Left: CT. Right: PSMA PET, same axial level, 18F tracer. Slice 140 of 391.
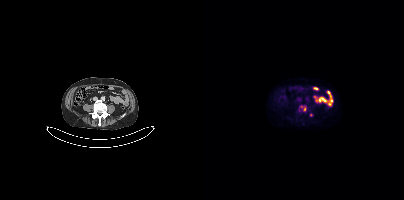
Coordinates are pixels of the whole 404×200 image, on the PET (right) panel. PSMA-avid tumor lesion bounding box (x1, y1, x2, y2): x1=303 y1=106 x2=306 y2=111. Small PSMA-avid foci (2 to 4 PET voxels across) near (center x, center y): (301, 106) | (310, 114).